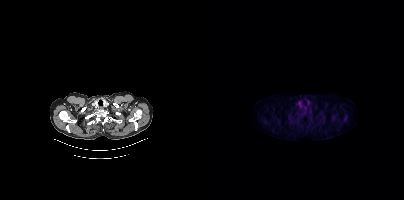
Paired axial CT (left) and PSMA PET (right), 18F tracer.
Coordinates are pixels of the whole 404×200 image, on the PET (right) panel. PSMA-avid tumor lesion bounding boxes:
| # | x0 | y0 | x1 | y1 |
|---|---|---|---|---|
| 1 | 344 | 115 | 346 | 120 |
Small PSMA-avid focus (2 to 4 PET voxels across) near (center x, center y): (333, 117).